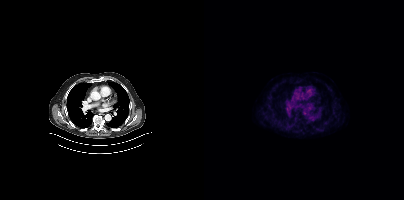
{"image_size":[404,200],"boxes_on":"pet_panel","coord_format":"x0,y0,x1,y1","psma_avid_lesions":false,"modality":"PSMA PET/CT","view":"axial","tracer":"18F"}